Paired axial CT (left) and PSMA PET (right), [18F]PSMA-1007 tracer. Acquired on Siemens Biograph mCT Flow 20. Slice 95 of 429.
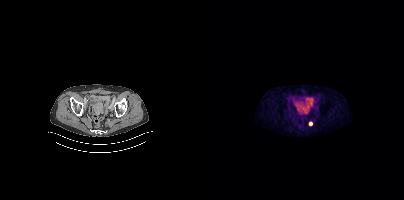
Coordinates are pixels of the whole 404×200 image, on the PET (right) panel. Small PSMA-avid focus (2 to 4 PET voxels across) near (center x, center y): (310, 123).